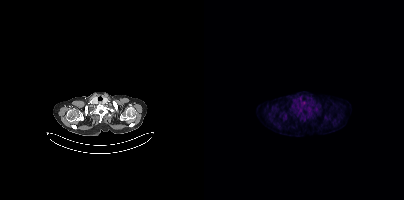
This slice has no annotated PSMA-avid lesion.
modality: PSMA PET/CT | tracer: 18F-PSMA | view: axial | PET matrix: 200×200